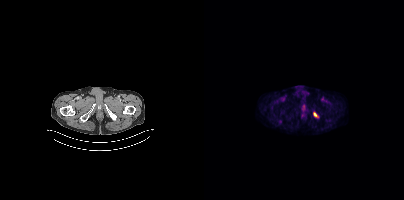
- Paired axial CT (left) and PSMA PET (right), 18F-PSMA tracer
- PET matrix 200×200, 4.1 mm in-plane voxel size
Findings: Coordinates are pixels of the whole 404×200 image, on the PET (right) panel. Small PSMA-avid focus (2 to 4 PET voxels across) near (center x, center y): (315, 114).